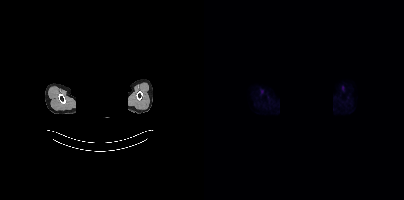
redaction: facial region redacted | modality: PSMA PET/CT | tracer: 18F | view: axial | PET matrix: 200×200
No PSMA-avid tumor lesions on this slice.